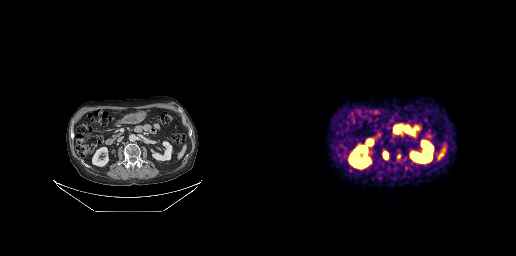
- Two-panel axial: CT | PSMA PET, 68Ga-PSMA tracer
- acquired on GE Discovery 690
- slice position z = -460 mm
- PET matrix 256×256, 2.7 mm in-plane voxel size
Findings: Coordinates are pixels of the whole 516×256 image, on the PET (right) panel. PSMA-avid tumor lesion bounding box (x1, y1, x2, y2): x1=383 y1=152 x2=388 y2=159. Small PSMA-avid focus (2 to 4 PET voxels across) near (center x, center y): (399, 153).